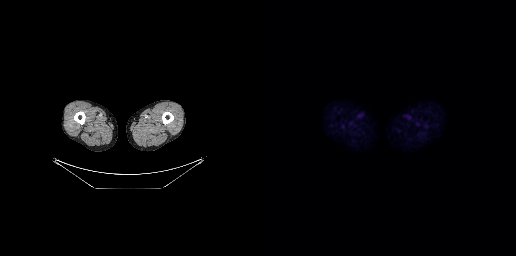
Technique: Paired axial CT (left) and PSMA PET (right), 18F-PSMA tracer.
Findings: No tumor lesions annotated on this slice.